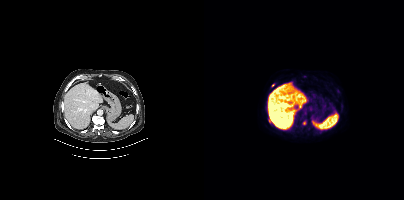
Coordinates are pixels of the whole 404×200 image, on the PET (right) panel. Small PSMA-avid foci (2 to 4 PET voxels across) near (center x, center y): (273, 85); (305, 76); (304, 123).